- Left: CT. Right: PSMA PET, same axial level, 18F tracer
- slice position z = 4 mm
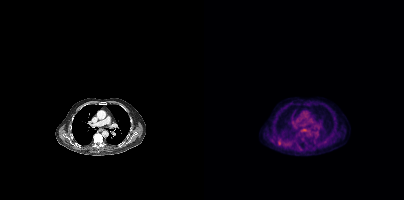
Findings: Coordinates are pixels of the whole 404×200 image, on the PET (right) panel. Small PSMA-avid focus (2 to 4 PET voxels across) near (center x, center y): (279, 141).